Two-panel axial: CT | PSMA PET, 18F-PSMA tracer. Slice position z = -697 mm. PET matrix 256×256, 2.7 mm in-plane voxel size.
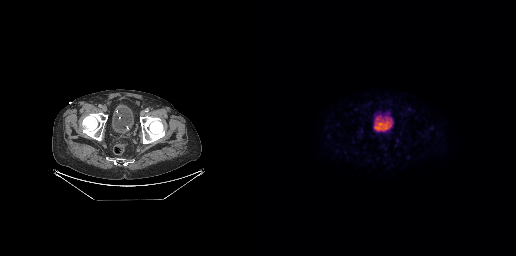
This slice has no annotated PSMA-avid lesion.